- Left: CT. Right: PSMA PET, same axial level, 18F-PSMA tracer
- acquired on Siemens Biograph mCT Flow 20
- slice position z = -312 mm
- a rectangle over the head was blacked out to remove identifiable facial features
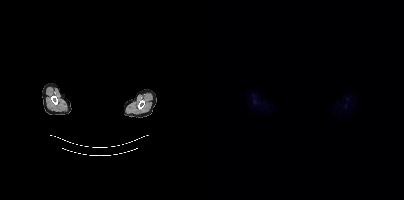
Findings: No tumor lesions annotated on this slice.